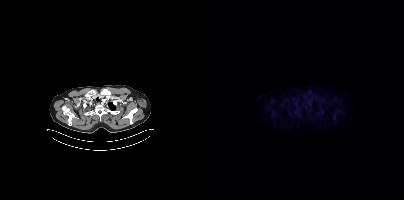
Coordinates are pixels of the whole 404×200 image, on the PET (right) panel. Small PSMA-avid focus (2 to 4 PET voxels across) near (center x, center y): (322, 111).